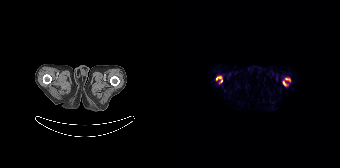
Coordinates are pixels of the whole 340×168 image, on the PET (right) panel. PSMA-avid tumor lesion bounding boxes (x0,y0,x1,y1): [282,78,290,86] [216,76,222,82].